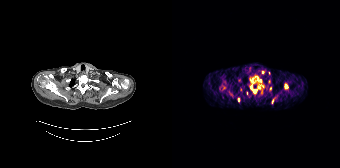
modality: PSMA PET/CT | tracer: 68Ga-PSMA | view: axial | PET matrix: 168×168
Coordinates are pixels of the whole 340×168 image, on the PET (right) panel. (showing 9 of 11 foci) PSMA-avid tumor lesion bounding boxes (x1, y1, x2, y2): x1=250 y1=84 x2=263 y2=93 | x1=250 y1=77 x2=254 y2=81 | x1=285 y1=84 x2=288 y2=88 | x1=258 y1=78 x2=261 y2=82 | x1=272 y1=99 x2=273 y2=103. Small PSMA-avid foci (2 to 4 PET voxels across) near (center x, center y): (262, 72) | (238, 99) | (269, 81) | (270, 88).